Left: CT. Right: PSMA PET, same axial level, [18F]PSMA-1007 tracer. Acquired on Siemens Biograph mCT Flow 20. Slice 148 of 435.
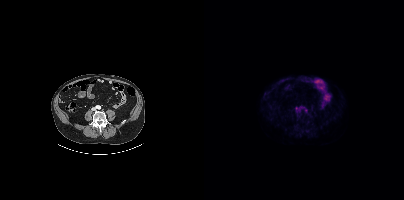
Coordinates are pixels of the whole 404×200 image, on the PET (right) panel. Small PSMA-avid focus (2 to 4 PET voxels across) near (center x, center y): (296, 108).